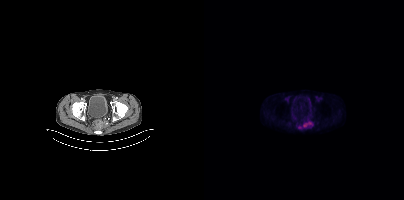
Coordinates are pixels of the whole 404×200 image, on the PET (right) panel. PSMA-avid tumor lesion bounding boxes:
| # | x0 | y0 | x1 | y1 |
|---|---|---|---|---|
| 1 | 303 | 122 | 311 | 126 |
Small PSMA-avid focus (2 to 4 PET voxels across) near (center x, center y): (298, 127).
Paired axial CT (left) and PSMA PET (right), [18F]PSMA-1007 tracer. Acquired on Siemens Biograph mCT Flow 20. PET matrix 200×200, 4.1 mm in-plane voxel size.